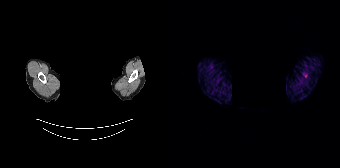
Technique: Paired axial CT (left) and PSMA PET (right), 68Ga-PSMA tracer. slice position z = -1034 mm. PET matrix 168×168, 4.1 mm in-plane voxel size.
Note: Face de-identified by blanking a block of the head.
Findings: Coordinates are pixels of the whole 340×168 image, on the PET (right) panel. Small PSMA-avid focus (2 to 4 PET voxels across) near (center x, center y): (305, 75).